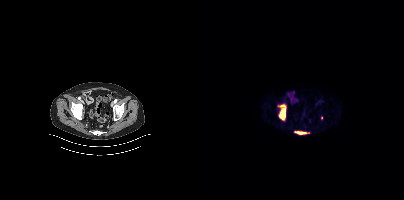
Coordinates are pixels of the whole 404×200 image, on the PET (right) panel. (showing 2 of 3 foci) PSMA-avid tumor lesion bounding boxes (x0,y0,x1,y1): [279,105,285,119], [295,131,309,134].